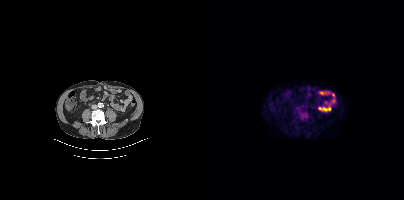
Two-panel axial: CT | PSMA PET, 18F tracer. No PSMA-avid tumor lesions on this slice.